- Left: CT. Right: PSMA PET, same axial level, 18F-PSMA tracer
- acquired on Siemens Biograph mCT Flow 20
- a rectangle over the head was blacked out to remove identifiable facial features
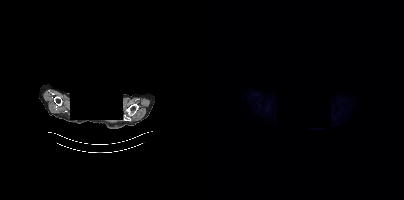
Findings: This slice has no annotated PSMA-avid lesion.